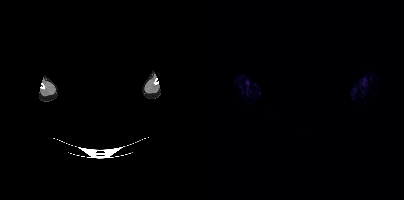
Paired axial CT (left) and PSMA PET (right), 68Ga tracer. Acquired on Siemens Biograph mCT Flow 20. Slice position z = -359 mm. PET matrix 200×200, 4.1 mm in-plane voxel size. Privacy masking over the head, with the pixels inside a rectangle set to black. No tumor lesions annotated on this slice.